Technique: Paired axial CT (left) and PSMA PET (right), 18F-PSMA tracer. acquired on Siemens Biograph mCT Flow 20. PET matrix 200×200, 4.1 mm in-plane voxel size.
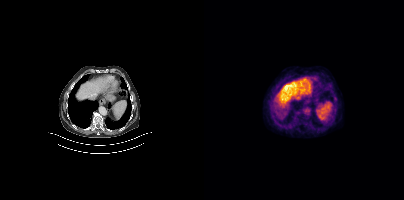
Findings: Negative for PSMA-avid disease on this slice.